Two-panel axial: CT | PSMA PET, 18F-PSMA tracer. PET matrix 200×200, 4.1 mm in-plane voxel size.
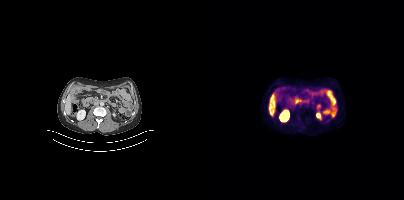
This slice has no annotated PSMA-avid lesion.